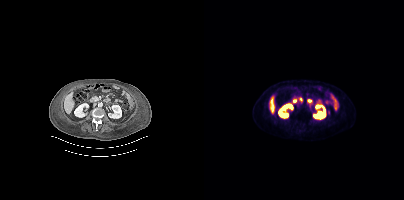
Only PSMA-avid lesion pieces thinner than 2 PET voxels on this slice (not listed).